- Left: CT. Right: PSMA PET, same axial level, [68Ga]Ga-PSMA-11 tracer
- PET matrix 200×200, 4.1 mm in-plane voxel size
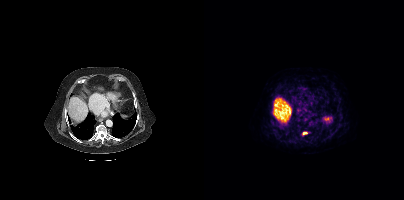
Findings: Coordinates are pixels of the whole 404×200 image, on the PET (right) panel. PSMA-avid tumor lesion bounding box (x1, y1, x2, y2): x1=302 y1=132 x2=307 y2=134.